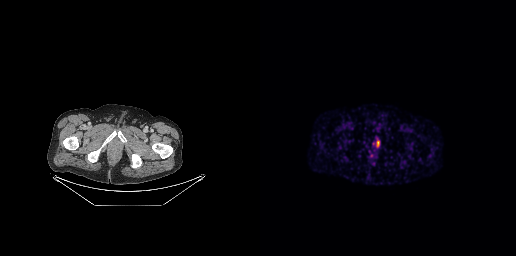
Paired axial CT (left) and PSMA PET (right), 68Ga-PSMA tracer. Acquired on GE Discovery 690. Slice 55 of 263. Coordinates are pixels of the whole 516×256 image, on the PET (right) panel. Small PSMA-avid focus (2 to 4 PET voxels across) near (center x, center y): (377, 143).